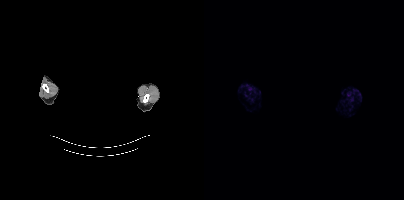
An anonymization step blacked out a rectangle over the head in this scan.
This slice has no annotated PSMA-avid lesion.